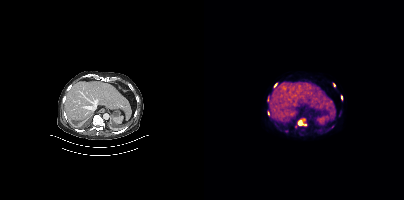
Coordinates are pixels of the whole 404×200 image, on the PET (right) panel. (showing 6 of 8 foci) PSMA-avid tumor lesion bounding boxes (x0, y0)-(x1, y1): (297, 118)-(307, 126); (274, 83)-(277, 87); (341, 95)-(342, 100). Small PSMA-avid foci (2 to 4 PET voxels across) near (center x, center y): (334, 84); (268, 113); (295, 126). Paired axial CT (left) and PSMA PET (right), 18F-PSMA tracer. PET matrix 200×200, 4.1 mm in-plane voxel size.